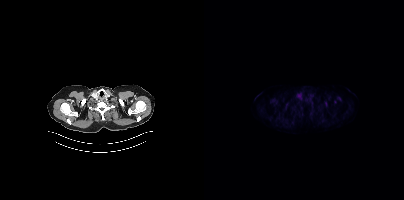
{"modality":"PSMA PET/CT","view":"axial","tracer":"18F","image_size":[404,200],"boxes_on":"pet_panel","coord_format":"x0,y0,x1,y1","psma_avid_lesions":false}